Left: CT. Right: PSMA PET, same axial level, [18F]PSMA-1007 tracer. A rectangle over the head was blacked out to remove identifiable facial features.
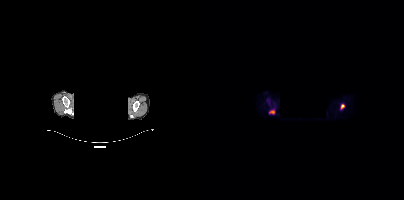
Coordinates are pixels of the whole 404×200 image, on the PET (right) panel. PSMA-avid tumor lesion bounding boxes:
| # | x0 | y0 | x1 | y1 |
|---|---|---|---|---|
| 1 | 269 | 110 | 274 | 114 |
| 2 | 341 | 104 | 344 | 109 |